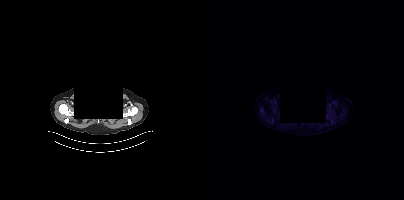
- the face region was removed for patient privacy by blanking a rectangle over the head
- Left: CT. Right: PSMA PET, same axial level, 18F-PSMA tracer
Findings: This slice has no annotated PSMA-avid lesion.